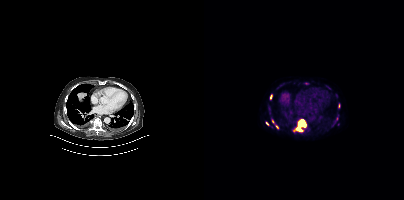
{"image_size":[404,200],"boxes_on":"pet_panel","coord_format":"x0,y0,x1,y1","partial":true,"lesion_bboxes":[[293,118,306,132],[270,95,272,99]],"small_foci_centers":[[277,126],[338,105],[267,123],[272,121]],"modality":"PSMA PET/CT","view":"axial","tracer":"18F-PSMA"}